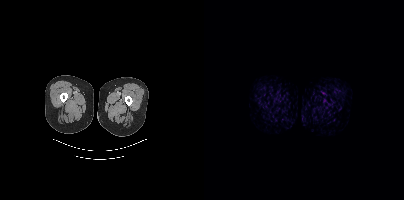
No tumor lesions annotated on this slice. Two-panel axial: CT | PSMA PET, [18F]PSMA-1007 tracer. Slice 8 of 435. PET matrix 200×200, 4.1 mm in-plane voxel size.